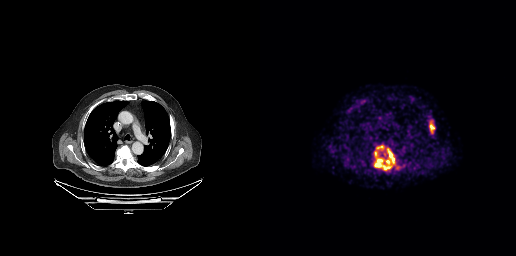
Coordinates are pixels of the whole 516×256 image, on the PET (right) panel. (showing 3 of 4 foci) PSMA-avid tumor lesion bounding boxes (x0, y0)-(x1, y1): (374, 148)-(395, 170); (429, 120)-(435, 133); (376, 145)-(384, 150).
modality: PSMA PET/CT | tracer: 68Ga | view: axial | PET matrix: 256×256